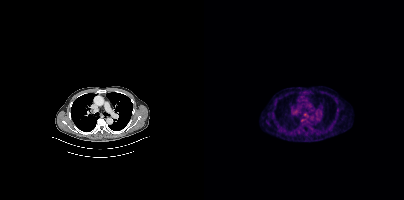
Findings: Coordinates are pixels of the whole 404×200 image, on the PET (right) panel. PSMA-avid tumor lesion bounding box (x0,y0,x1,y1): [300,118,305,123].
- Left: CT. Right: PSMA PET, same axial level, [18F]PSMA-1007 tracer
- acquired on Siemens Biograph mCT Flow 20
- PET matrix 200×200, 4.1 mm in-plane voxel size